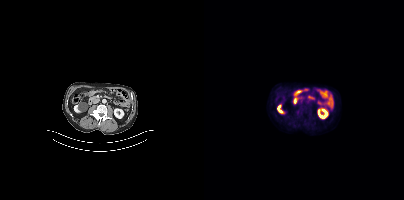
{"image_size":[404,200],"boxes_on":"pet_panel","coord_format":"x0,y0,x1,y1","lesion_bboxes":[],"small_foci_centers":[[297,112]],"modality":"PSMA PET/CT","view":"axial","tracer":"18F"}